- Left: CT. Right: PSMA PET, same axial level, [18F]PSMA-1007 tracer
- slice position z = -790 mm
- PET matrix 200×200, 4.1 mm in-plane voxel size
- the face region was removed for patient privacy by blanking a rectangle over the head
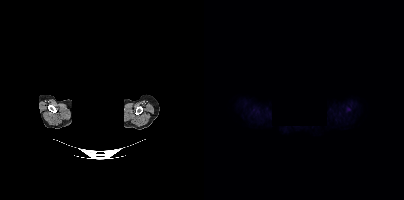
Findings: Coordinates are pixels of the whole 404×200 image, on the PET (right) panel. Small PSMA-avid focus (2 to 4 PET voxels across) near (center x, center y): (348, 109).